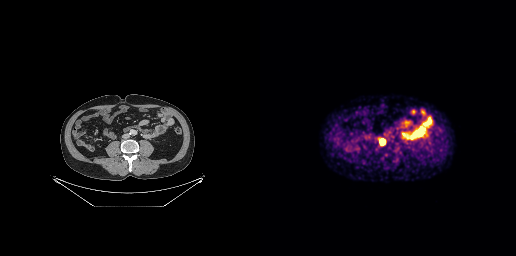
Findings: Coordinates are pixels of the whole 516×256 image, on the PET (right) panel. PSMA-avid tumor lesion bounding box (x1, y1, x2, y2): x1=378 y1=138 x2=385 y2=145.
- Paired axial CT (left) and PSMA PET (right), 68Ga-PSMA tracer
- acquired on GE Discovery 690
- slice 107 of 263
- PET matrix 256×256, 2.7 mm in-plane voxel size